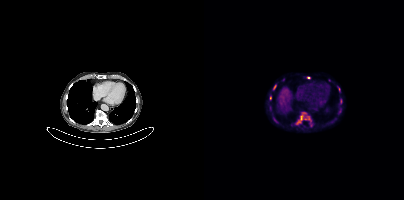
Findings: Coordinates are pixels of the whole 404×200 image, on the PET (right) panel. (showing 6 of 9 foci) PSMA-avid tumor lesion bounding boxes (x0,y0,x1,y1): [297,115,303,124]; [273,85,276,89]. Small PSMA-avid foci (2 to 4 PET voxels across) near (center x, center y): (308, 117); (308, 77); (270, 98); (304, 112).
- Two-panel axial: CT | PSMA PET, [18F]PSMA-1007 tracer
- acquired on Siemens Biograph mCT Flow 20